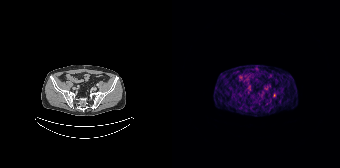
- Paired axial CT (left) and PSMA PET (right), 68Ga-PSMA tracer
- slice 71 of 195
- PET matrix 168×168, 4.1 mm in-plane voxel size
Findings: Coordinates are pixels of the whole 340×168 image, on the PET (right) panel. Small PSMA-avid focus (2 to 4 PET voxels across) near (center x, center y): (274, 94).